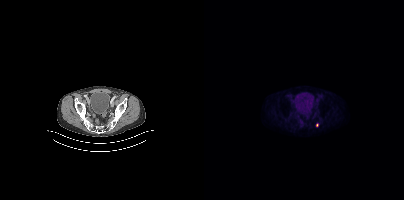
Coordinates are pixels of the whole 404×200 image, on the PET (right) panel. Small PSMA-avid focus (2 to 4 PET voxels across) near (center x, center y): (317, 125).